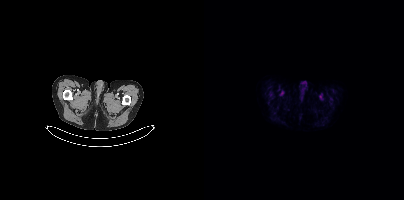
This slice has no annotated PSMA-avid lesion. Two-panel axial: CT | PSMA PET, 18F-PSMA tracer. Acquired on Siemens Biograph mCT Flow 20. Slice 30 of 431.